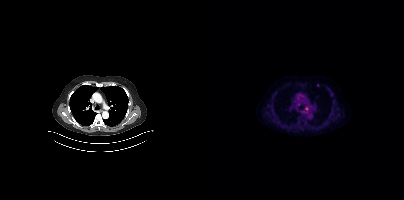
Coordinates are pixels of the whole 404×200 image, on the PET (right) panel. Small PSMA-avid foci (2 to 4 PET voxels across) near (center x, center y): (299, 104); (306, 108); (317, 84).